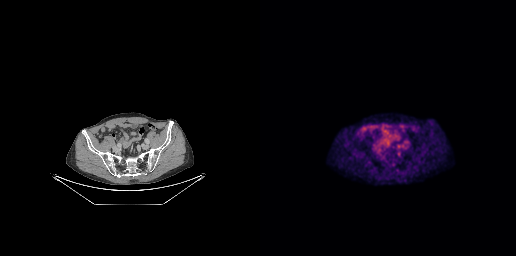
Coordinates are pixels of the whole 516×256 image, on the PET (right) panel. Small PSMA-avid focus (2 to 4 PET voxels across) near (center x, center y): (398, 153).
modality: PSMA PET/CT | tracer: 18F-PSMA | view: axial